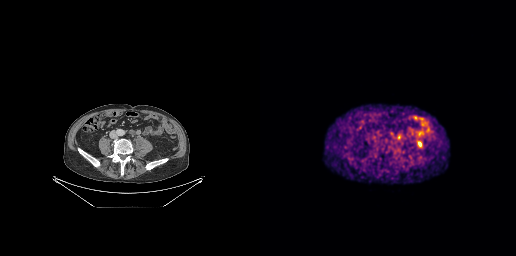
{"modality":"PSMA PET/CT","view":"axial","tracer":"68Ga","image_size":[516,256],"boxes_on":"pet_panel","coord_format":"x0,y0,x1,y1","psma_avid_lesions":false}